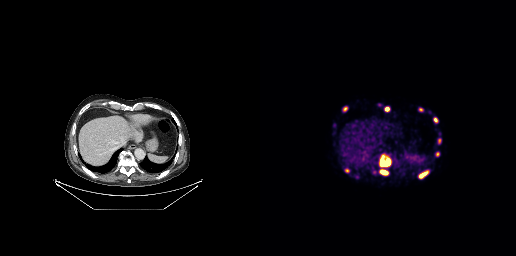
{"modality":"PSMA PET/CT","view":"axial","tracer":"[68Ga]Ga-PSMA-11","image_size":[516,256],"boxes_on":"pet_panel","coord_format":"x0,y0,x1,y1","partial":true,"lesion_bboxes":[[379,159,389,167],[419,171,428,178],[380,169,386,174],[344,168,349,172],[435,152,439,156],[385,107,389,111],[434,118,437,122],[438,139,441,143],[343,107,347,110]],"small_foci_centers":[[384,156]]}